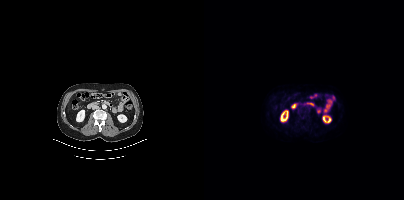
{"modality":"PSMA PET/CT","view":"axial","tracer":"18F-PSMA","image_size":[404,200],"boxes_on":"pet_panel","coord_format":"x0,y0,x1,y1","psma_avid_lesions":false}